- the head region is masked for de-identification
- Two-panel axial: CT | PSMA PET, 18F tracer
- slice 397 of 429
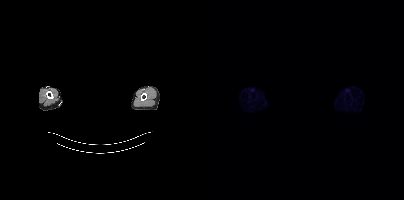
Findings: Negative for PSMA-avid disease on this slice.